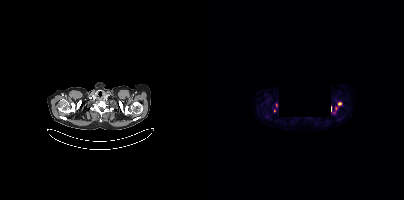
Left: CT. Right: PSMA PET, same axial level, 18F-PSMA tracer. An anonymization step blacked out a rectangle in this scan. Coordinates are pixels of the whole 404×200 image, on the PET (right) panel. (showing 2 of 4 foci) Small PSMA-avid foci (2 to 4 PET voxels across) near (center x, center y): (339, 103); (274, 110).